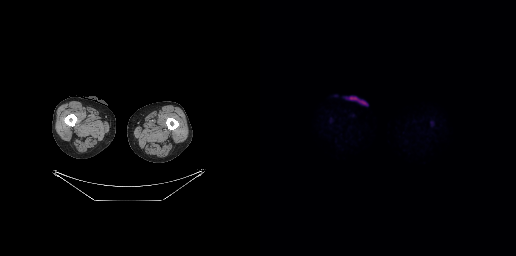
- Left: CT. Right: PSMA PET, same axial level, [18F]PSMA-1007 tracer
- slice 17 of 299
- PET matrix 256×256, 2.7 mm in-plane voxel size
Findings: No PSMA-avid tumor lesions on this slice.